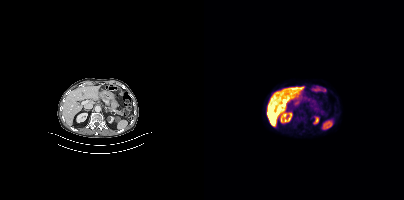
Two-panel axial: CT | PSMA PET, [18F]PSMA-1007 tracer. PET matrix 200×200, 4.1 mm in-plane voxel size. Negative for PSMA-avid disease on this slice.